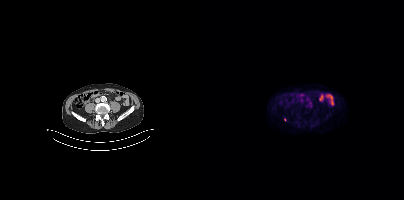
Technique: Left: CT. Right: PSMA PET, same axial level, 18F-PSMA tracer. slice position z = -793 mm. PET matrix 200×200, 4.1 mm in-plane voxel size.
Findings: Coordinates are pixels of the whole 404×200 image, on the PET (right) panel. Small PSMA-avid focus (2 to 4 PET voxels across) near (center x, center y): (284, 119).